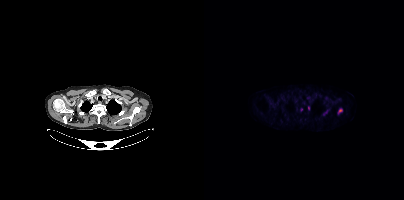
modality: PSMA PET/CT | tracer: [18F]PSMA-1007 | view: axial
Coordinates are pixels of the whole 404×200 image, on the PET (right) panel. PSMA-avid tumor lesion bounding boxes (x1, y1, x2, y2): x1=338 y1=108 x2=342 y2=113; x1=323 y1=111 x2=327 y2=115. Small PSMA-avid foci (2 to 4 PET voxels across) near (center x, center y): (308, 107); (301, 109).